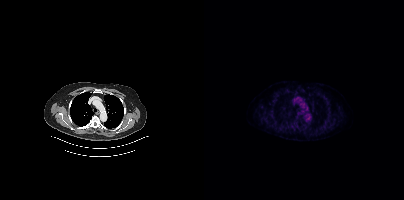
This slice has no annotated PSMA-avid lesion.